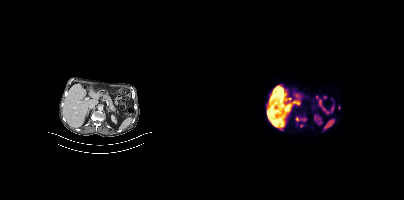
- Left: CT. Right: PSMA PET, same axial level, 18F-PSMA tracer
- PET matrix 200×200, 4.1 mm in-plane voxel size
Findings: Coordinates are pixels of the whole 404×200 image, on the PET (right) panel. (showing 1 of 3 foci) Small PSMA-avid focus (2 to 4 PET voxels across) near (center x, center y): (297, 118).